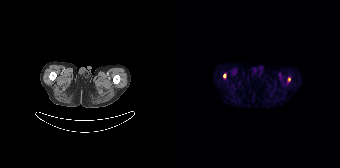
Coordinates are pixels of the whole 340×168 image, on the PET (right) panel. Small PSMA-avid foci (2 to 4 PET voxels across) near (center x, center y): (224, 75) | (289, 79).